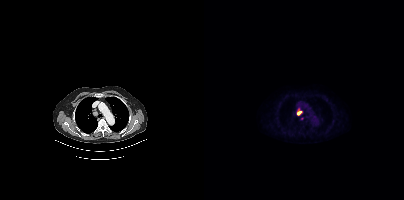
Left: CT. Right: PSMA PET, same axial level, 18F tracer. Slice position z = -386 mm.
Coordinates are pixels of the whole 404×200 image, on the PET (right) panel. PSMA-avid tumor lesion bounding boxes:
| # | x0 | y0 | x1 | y1 |
|---|---|---|---|---|
| 1 | 297 | 110 | 302 | 115 |
Small PSMA-avid focus (2 to 4 PET voxels across) near (center x, center y): (301, 118).